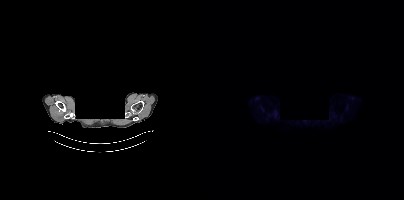
modality: PSMA PET/CT | tracer: 18F | view: axial | PET matrix: 200×200 | de-identification: head region blanked (face removed)
No tumor lesions annotated on this slice.